Two-panel axial: CT | PSMA PET, 18F tracer. Acquired on Siemens Biograph mCT Flow 20. PET matrix 200×200, 4.1 mm in-plane voxel size.
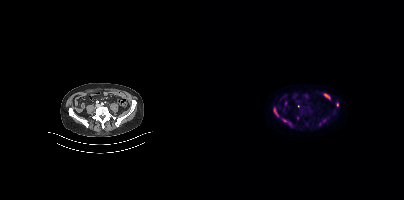
Coordinates are pixels of the whole 404×200 image, on the PET (right) panel. PSMA-avid tumor lesion bounding boxes (partial; 2 more foci not listed):
| # | x0 | y0 | x1 | y1 |
|---|---|---|---|---|
| 1 | 284 | 120 | 291 | 126 |
| 2 | 274 | 108 | 276 | 114 |
Small PSMA-avid foci (2 to 4 PET voxels across) near (center x, center y): (324, 120); (337, 104); (320, 124); (297, 117).